- Left: CT. Right: PSMA PET, same axial level, 18F-PSMA tracer
- slice position z = -1360 mm
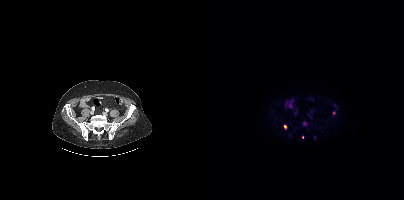
Findings: Coordinates are pixels of the whole 404×200 image, on the PET (right) panel. (showing 1 of 2 foci) Small PSMA-avid focus (2 to 4 PET voxels across) near (center x, center y): (285, 126).